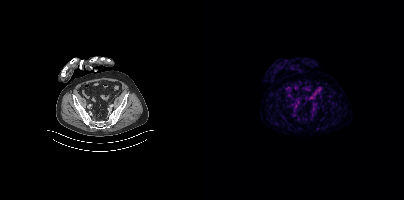
Left: CT. Right: PSMA PET, same axial level, 68Ga tracer. PET matrix 200×200, 4.1 mm in-plane voxel size. No tumor lesions annotated on this slice.